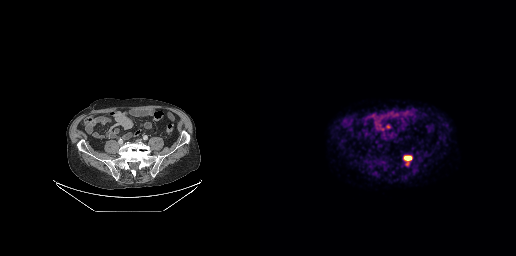
Coordinates are pixels of the whole 516×256 image, on the PET (right) panel. PSMA-avid tumor lesion bounding box (x0,y0,x1,y1): [405,156,411,159]. Two-panel axial: CT | PSMA PET, [18F]PSMA-1007 tracer. Acquired on GE Discovery 690. Slice position z = -595 mm. PET matrix 256×256, 2.7 mm in-plane voxel size.